- Two-panel axial: CT | PSMA PET, [18F]PSMA-1007 tracer
- acquired on Siemens Biograph mCT Flow 20
- slice 303 of 413
- PET matrix 200×200, 4.1 mm in-plane voxel size
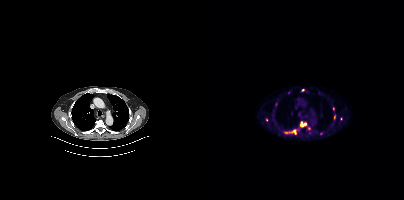
Findings: Coordinates are pixels of the whole 404×200 image, on the PET (right) panel. (showing 7 of 8 foci) PSMA-avid tumor lesion bounding boxes (x0,y0,x1,y1): [301,122,306,126] [284,131,291,133] [334,115,335,119]. Small PSMA-avid foci (2 to 4 PET voxels across) near (center x, center y): (303, 90) (294, 131) (333, 108) (266, 119).